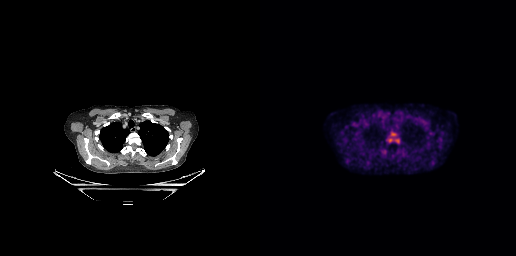
- Two-panel axial: CT | PSMA PET, 18F tracer
- acquired on GE Discovery 690
- slice position z = -188 mm
Findings: Coordinates are pixels of the whole 516×256 image, on the PET (right) panel. PSMA-avid tumor lesion bounding box (x0,y0,x1,y1): [387,132,399,142].